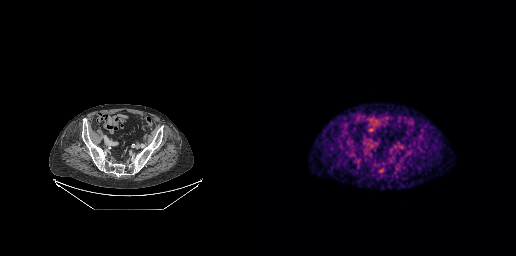
No tumor lesions annotated on this slice.